Paired axial CT (left) and PSMA PET (right), 18F tracer. Acquired on Siemens Biograph mCT Flow 20. Slice position z = -1608 mm. PET matrix 200×200, 4.1 mm in-plane voxel size.
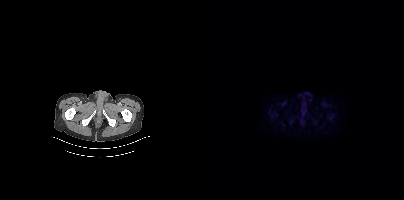
This slice has no annotated PSMA-avid lesion.